modality: PSMA PET/CT | tracer: 18F-PSMA | view: axial | PET matrix: 200×200
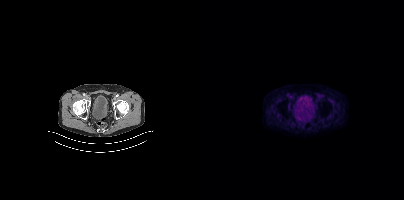
This slice has no annotated PSMA-avid lesion.